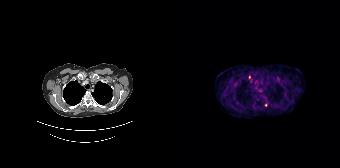
Coordinates are pixels of the whole 340×168 image, on the PET (right) panel. (showing 1 of 2 foci) Small PSMA-avid focus (2 to 4 PET voxels across) near (center x, center y): (265, 105).